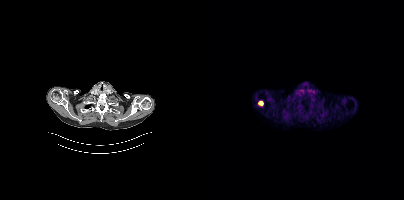
Two-panel axial: CT | PSMA PET, 18F tracer. Acquired on Siemens Biograph mCT Flow 20. Slice 355 of 427.
Coordinates are pixels of the whole 404×200 image, on the PET (right) panel. PSMA-avid tumor lesion bounding boxes:
| # | x0 | y0 | x1 | y1 |
|---|---|---|---|---|
| 1 | 258 | 101 | 263 | 105 |